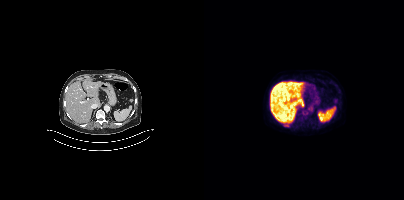
{"modality":"PSMA PET/CT","view":"axial","tracer":"18F","image_size":[404,200],"boxes_on":"pet_panel","coord_format":"x0,y0,x1,y1","lesion_bboxes":[[303,111,307,115],[283,124,289,127]]}